- Left: CT. Right: PSMA PET, same axial level, [18F]PSMA-1007 tracer
- PET matrix 168×168, 4.1 mm in-plane voxel size
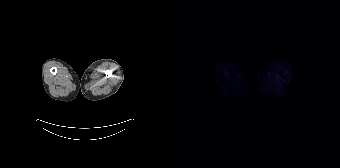
Findings: This slice has no annotated PSMA-avid lesion.